de-identification: head region blacked out before release | modality: PSMA PET/CT | tracer: 18F-PSMA | view: axial | PET matrix: 200×200
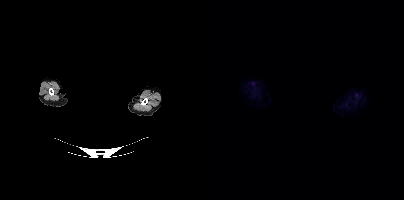
No PSMA-avid tumor lesions on this slice.